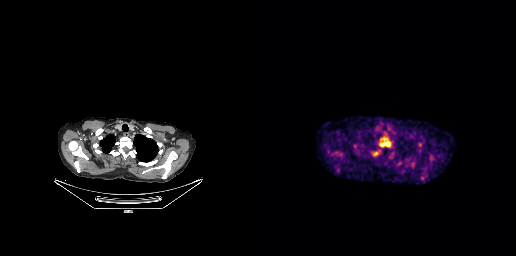
Findings: Coordinates are pixels of the whole 516×256 image, on the PET (right) panel. (showing 3 of 5 foci) PSMA-avid tumor lesion bounding box (x1, y1, x2, y2): x1=380 y1=138 x2=390 y2=146. Small PSMA-avid foci (2 to 4 PET voxels across) near (center x, center y): (376, 153) | (340, 154).
Technique: Left: CT. Right: PSMA PET, same axial level, [18F]PSMA-1007 tracer. acquired on GE Discovery 690. slice 220 of 263. PET matrix 256×256, 2.7 mm in-plane voxel size.